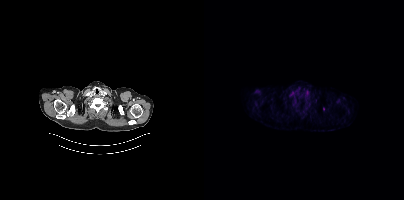
Two-panel axial: CT | PSMA PET, [18F]PSMA-1007 tracer. Slice 396 of 466. Only PSMA-avid lesion pieces thinner than 2 PET voxels on this slice (not listed).